Left: CT. Right: PSMA PET, same axial level, 18F tracer.
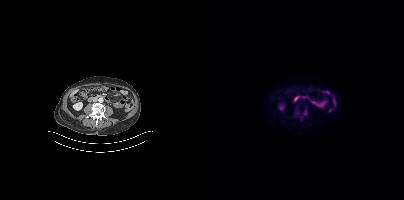
Coordinates are pixels of the whole 404×200 image, on the PET (right) panel. (showing 2 of 3 foci) PSMA-avid tumor lesion bounding box (x0, y0)-(x1, y1): (303, 110)-(306, 115). Small PSMA-avid focus (2 to 4 PET voxels across) near (center x, center y): (297, 112).